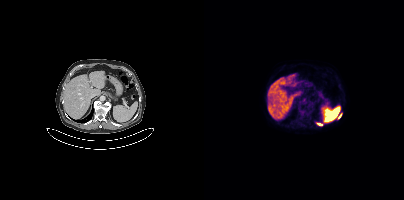
Left: CT. Right: PSMA PET, same axial level, 18F-PSMA tracer. Slice position z = -611 mm. PET matrix 200×200, 4.1 mm in-plane voxel size.
Coordinates are pixels of the whole 404×200 image, on the PET (right) panel. PSMA-avid tumor lesion bounding boxes:
| # | x0 | y0 | x1 | y1 |
|---|---|---|---|---|
| 1 | 338 | 114 | 341 | 118 |
Small PSMA-avid focus (2 to 4 PET voxels across) near (center x, center y): (320, 124).